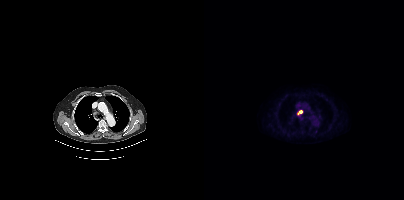
Technique: Two-panel axial: CT | PSMA PET, 18F tracer. slice 282 of 383. PET matrix 200×200, 4.1 mm in-plane voxel size.
Findings: Coordinates are pixels of the whole 404×200 image, on the PET (right) panel. PSMA-avid tumor lesion bounding box (x1, y1, x2, y2): x1=297 y1=110 x2=302 y2=115.